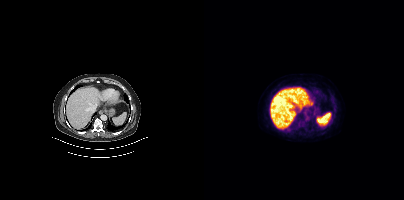
{"modality":"PSMA PET/CT","view":"axial","tracer":"18F-PSMA","image_size":[404,200],"boxes_on":"pet_panel","coord_format":"x0,y0,x1,y1","psma_avid_lesions":false}